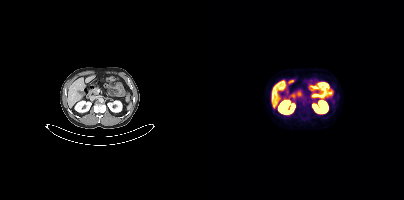
This slice has no annotated PSMA-avid lesion.
modality: PSMA PET/CT | tracer: 18F-PSMA | view: axial | PET matrix: 200×200